Technique: Two-panel axial: CT | PSMA PET, 18F-PSMA tracer. acquired on Siemens Biograph mCT Flow 20. PET matrix 200×200, 4.1 mm in-plane voxel size.
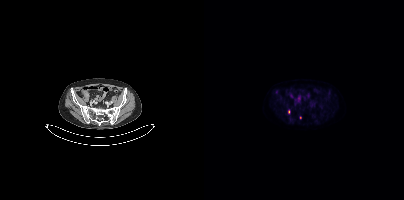
Findings: Coordinates are pixels of the whole 404×200 image, on the PET (right) panel. Small PSMA-avid foci (2 to 4 PET voxels across) near (center x, center y): (289, 111) / (300, 117).